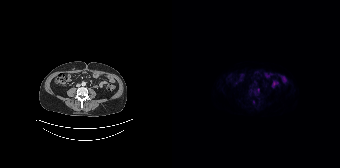
{"image_size":[340,168],"boxes_on":"pet_panel","coord_format":"x0,y0,x1,y1","lesion_bboxes":[],"small_foci_centers":[[253,101]],"modality":"PSMA PET/CT","view":"axial","tracer":"18F"}